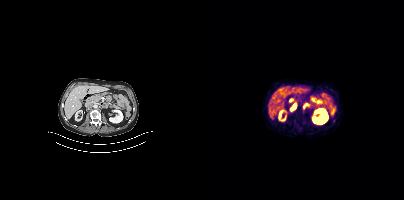
{"modality":"PSMA PET/CT","view":"axial","tracer":"[68Ga]Ga-PSMA-11","image_size":[404,200],"boxes_on":"pet_panel","coord_format":"x0,y0,x1,y1","lesion_bboxes":[[290,105,296,110],[303,104,306,108]]}